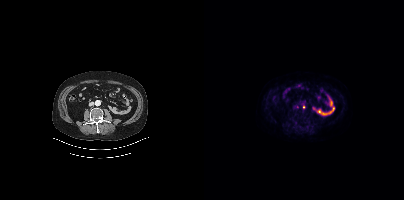
{"modality":"PSMA PET/CT","view":"axial","tracer":"[18F]PSMA-1007","image_size":[404,200],"boxes_on":"pet_panel","coord_format":"x0,y0,x1,y1","lesion_bboxes":[],"small_foci_centers":[[303,106]]}